- the face region was removed for patient privacy by blanking a rectangle over the head
- Paired axial CT (left) and PSMA PET (right), 18F-PSMA tracer
- slice position z = -1078 mm
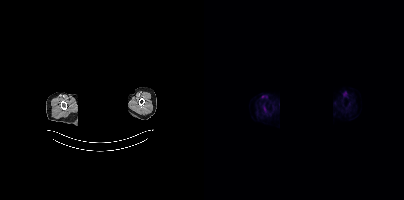
Findings: No PSMA-avid tumor lesions on this slice.